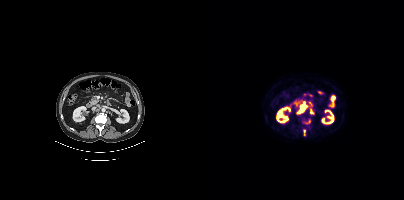
{"image_size":[404,200],"boxes_on":"pet_panel","coord_format":"x0,y0,x1,y1","partial":true,"lesion_bboxes":[[297,104,306,113],[310,109,313,113]],"modality":"PSMA PET/CT","view":"axial","tracer":"18F"}